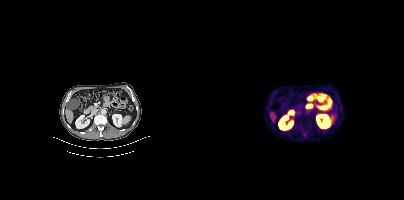
Coordinates are pixels of the whole 404×200 image, on the PET (right) panel. (showing 3 of 4 foci) PSMA-avid tumor lesion bounding boxes (x1, y1, x2, y2): x1=302 y1=132 x2=307 y2=138 | x1=305 y1=116 x2=310 y2=126 | x1=299 y1=120 x2=306 y2=127.